Two-panel axial: CT | PSMA PET, 18F-PSMA tracer.
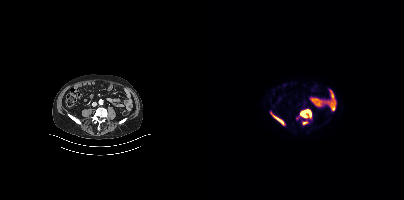
Coordinates are pixels of the whole 404×200 image, on the PET (right) panel. (showing 3 of 4 foci) PSMA-avid tumor lesion bounding boxes (x1, y1, x2, y2): x1=300 y1=109 x2=311 y2=117 | x1=271 y1=113 x2=284 y2=124 | x1=303 y1=121 x2=308 y2=123.